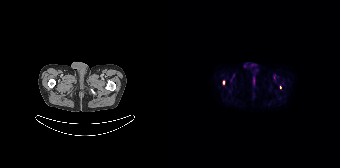
Coordinates are pixels of the whole 340×168 image, on the PET (right) panel. PSMA-avid tumor lesion bounding box (x0,y0,x1,y1): [222,80,224,84]. Small PSMA-avid focus (2 to 4 PET voxels across) near (center x, center y): (280, 87). Left: CT. Right: PSMA PET, same axial level, 18F-PSMA tracer. Acquired on Siemens Biograph 64-4R TruePoint.